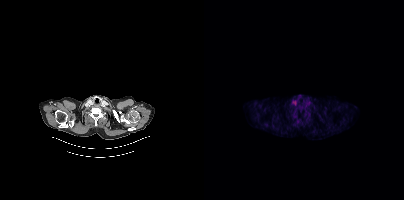
Two-panel axial: CT | PSMA PET, [18F]PSMA-1007 tracer. Acquired on Siemens Biograph mCT Flow 20. This slice has no annotated PSMA-avid lesion.